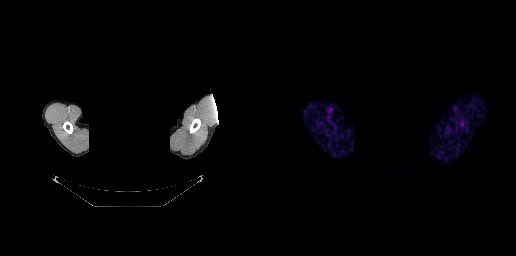
{"image_size":[516,256],"boxes_on":"pet_panel","coord_format":"x0,y0,x1,y1","psma_avid_lesions":false,"de-identification":"privacy mask over head","modality":"PSMA PET/CT","view":"axial","tracer":"68Ga-PSMA"}